Paired axial CT (left) and PSMA PET (right), 68Ga tracer. Acquired on Siemens Biograph mCT Flow 20. PET matrix 200×200, 4.1 mm in-plane voxel size.
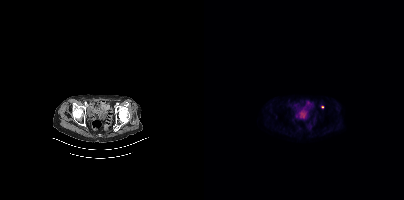
Coordinates are pixels of the whole 404×200 image, on the PET (right) panel. Small PSMA-avid focus (2 to 4 PET voxels across) near (center x, center y): (322, 106).